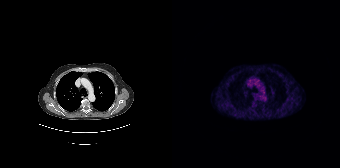
No PSMA-avid tumor lesions on this slice.